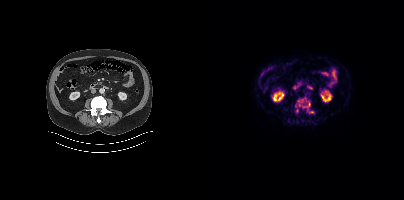
Paired axial CT (left) and PSMA PET (right), [18F]PSMA-1007 tracer. Slice position z = -620 mm.
Coordinates are pixels of the whole 404×200 image, on the PET (right) panel. PSMA-avid tumor lesion bounding boxes (partial; 1 more focus not listed):
| # | x0 | y0 | x1 | y1 |
|---|---|---|---|---|
| 1 | 300 | 98 | 310 | 107 |
| 2 | 295 | 105 | 300 | 112 |
| 3 | 307 | 110 | 314 | 113 |